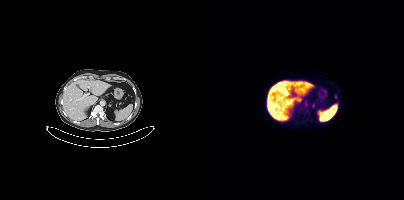
Technique: Paired axial CT (left) and PSMA PET (right), 18F-PSMA tracer. acquired on Siemens Biograph mCT Flow 20. PET matrix 200×200, 4.1 mm in-plane voxel size.
Findings: Only PSMA-avid lesion pieces thinner than 2 PET voxels on this slice (not listed).